Technique: Two-panel axial: CT | PSMA PET, 18F tracer.
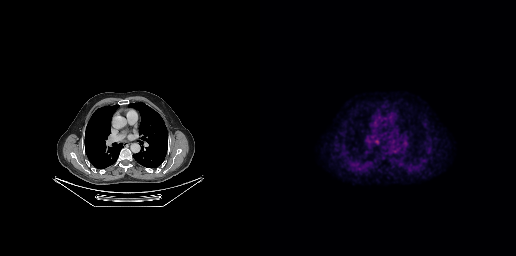
Findings: Coordinates are pixels of the whole 516×256 image, on the PET (right) panel. PSMA-avid tumor lesion bounding box (x0, y0)-(x1, y1): (373, 138)-(380, 145).